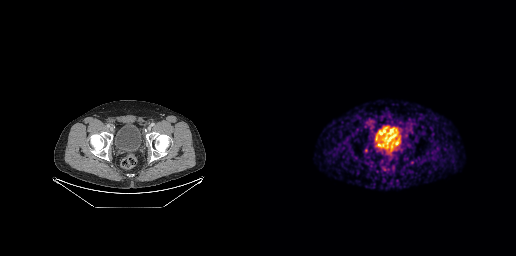
Technique: Two-panel axial: CT | PSMA PET, 68Ga tracer. slice position z = -839 mm. PET matrix 256×256, 2.7 mm in-plane voxel size.
Findings: Coordinates are pixels of the whole 516×256 image, on the PET (right) panel. Small PSMA-avid focus (2 to 4 PET voxels across) near (center x, center y): (366, 150).